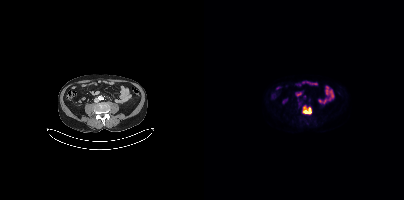
- Left: CT. Right: PSMA PET, same axial level, [18F]PSMA-1007 tracer
- acquired on Siemens Biograph mCT Flow 20
- slice position z = -1315 mm
- PET matrix 200×200, 4.1 mm in-plane voxel size
Findings: Coordinates are pixels of the whole 404×200 image, on the PET (right) panel. PSMA-avid tumor lesion bounding box (x0,y0,x1,y1): [303,106,310,113]. Small PSMA-avid foci (2 to 4 PET voxels across) near (center x, center y): (304, 96); (299, 103).